Paired axial CT (left) and PSMA PET (right), 18F tracer. Acquired on GE Discovery 690. PET matrix 256×256, 2.7 mm in-plane voxel size.
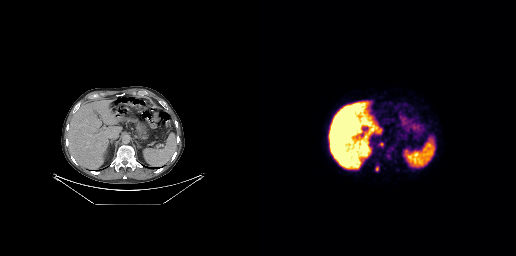
Coordinates are pixels of the whole 516×256 image, on the PET (right) panel. PSMA-avid tumor lesion bounding boxes (x1, y1, x2, y2): x1=375 y1=166 x2=379 y2=171 / x1=379 y1=142 x2=383 y2=146.